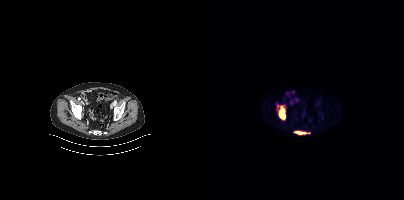
Coordinates are pixels of the whole 404×200 image, on the PET (right) panel. PSMA-avid tumor lesion bounding boxes (x0, y0)-(x1, y1): (279, 106)-(285, 119) | (294, 131)-(310, 134).